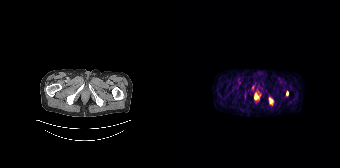
- Left: CT. Right: PSMA PET, same axial level, 68Ga-PSMA tracer
- slice 44 of 195
Findings: Coordinates are pixels of the whole 340×168 image, on the PET (right) panel. PSMA-avid tumor lesion bounding box (x0,y0,x1,y1): [269,97,273,104]. Small PSMA-avid foci (2 to 4 PET voxels across) near (center x, center y): (287, 93), (252, 87).